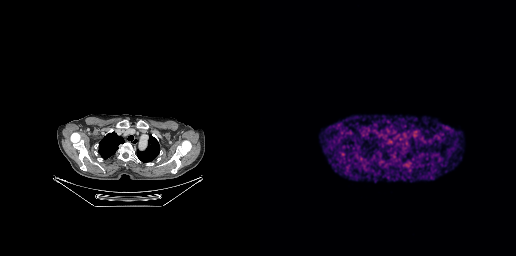
Two-panel axial: CT | PSMA PET, 68Ga-PSMA tracer. PET matrix 256×256, 2.7 mm in-plane voxel size. No PSMA-avid tumor lesions on this slice.